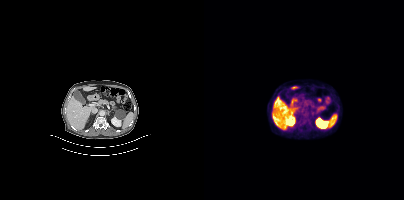
Negative for PSMA-avid disease on this slice.